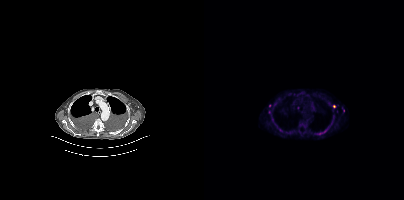
{"modality":"PSMA PET/CT","view":"axial","tracer":"18F","image_size":[404,200],"boxes_on":"pet_panel","coord_format":"x0,y0,x1,y1","lesion_bboxes":[[317,128,327,134]],"small_foci_centers":[[298,107],[334,106],[280,130],[269,105],[343,111],[269,111]]}